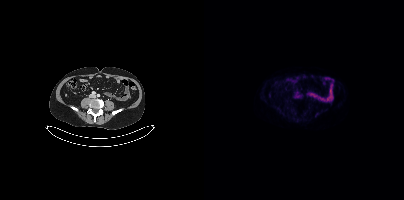
{"modality":"PSMA PET/CT","view":"axial","tracer":"[18F]PSMA-1007","image_size":[404,200],"boxes_on":"pet_panel","coord_format":"x0,y0,x1,y1","psma_avid_lesions":false}